modality: PSMA PET/CT | tracer: [18F]PSMA-1007 | view: axial
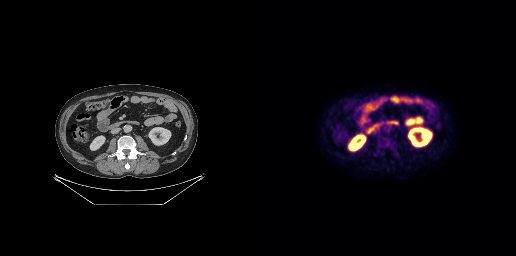
Negative for PSMA-avid disease on this slice.